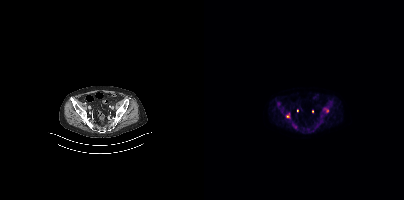
Paired axial CT (left) and PSMA PET (right), 18F-PSMA tracer. Acquired on Siemens Biograph mCT Flow 20. Slice position z = -1495 mm.
Coordinates are pixels of the whole 404×200 image, on the PET (right) panel. PSMA-avid tumor lesion bounding boxes:
| # | x0 | y0 | x1 | y1 |
|---|---|---|---|---|
| 1 | 277 | 102 | 283 | 111 |
| 2 | 323 | 108 | 328 | 112 |
| 3 | 286 | 113 | 290 | 118 |
Small PSMA-avid focus (2 to 4 PET voxels across) near (center x, center y): (295, 125).